modality: PSMA PET/CT | tracer: 18F-PSMA | view: axial | PET matrix: 200×200
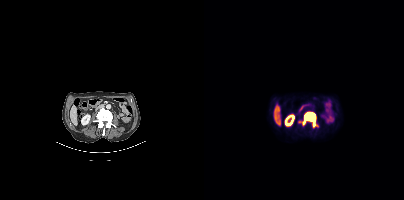
Coordinates are pixels of the whole 404×200 image, on the PET (right) panel. PSMA-avid tumor lesion bounding box (x0, y0)-(x1, y1): (298, 112)-(316, 127).